- Left: CT. Right: PSMA PET, same axial level, 18F-PSMA tracer
- slice 372 of 464
- PET matrix 200×200, 4.1 mm in-plane voxel size
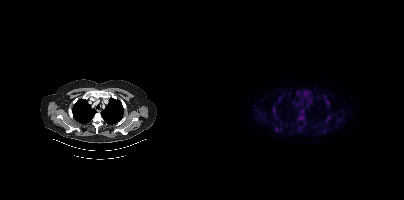
Findings: Coordinates are pixels of the whole 404×200 image, on the PET (right) panel. PSMA-avid tumor lesion bounding boxes (x0, y0)-(x1, y1): (297, 91)-(307, 97); (272, 105)-(276, 116); (298, 114)-(303, 121); (322, 94)-(327, 100); (325, 101)-(329, 106); (328, 113)-(332, 119); (274, 128)-(280, 131). Small PSMA-avid foci (2 to 4 PET voxels across) near (center x, center y): (263, 116); (309, 92); (279, 100); (321, 123).